Two-panel axial: CT | PSMA PET, 18F-PSMA tracer. PET matrix 200×200, 4.1 mm in-plane voxel size.
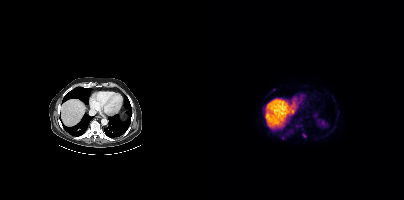
Coordinates are pixels of the whole 404×200 image, on the PET (right) panel. PSMA-avid tumor lesion bounding boxes (partial; 1 more focus not listed):
| # | x0 | y0 | x1 | y1 |
|---|---|---|---|---|
| 1 | 281 | 135 | 284 | 139 |
| 2 | 302 | 133 | 306 | 137 |